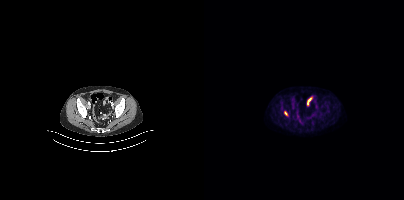
Coordinates are pixels of the whole 404×200 image, on the PET (right) panel. Small PSMA-avid focus (2 to 4 PET voxels across) near (center x, center y): (286, 113).